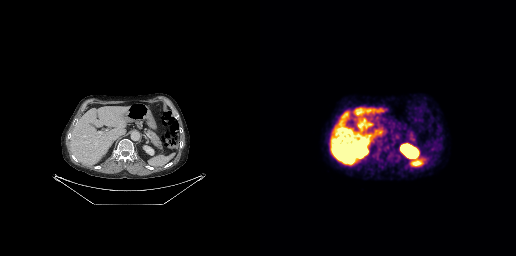
No PSMA-avid tumor lesions on this slice.